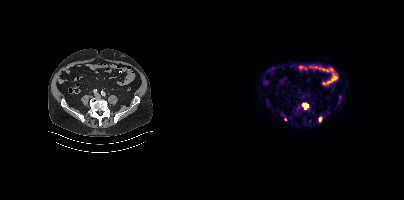
Coordinates are pixels of the whole 404×200 image, on the PET (right) panel. PSMA-avid tumor lesion bounding boxes (x0, y0)-(x1, y1): (303, 104)-(308, 108) / (319, 117)-(321, 121). Small PSMA-avid focus (2 to 4 PET voxels across) near (center x, center y): (285, 119).